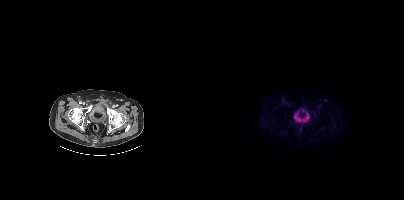
{"image_size":[404,200],"boxes_on":"pet_panel","coord_format":"x0,y0,x1,y1","psma_avid_lesions":false,"modality":"PSMA PET/CT","view":"axial","tracer":"18F"}